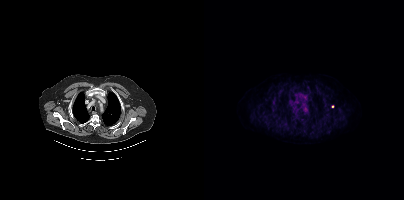
{"modality":"PSMA PET/CT","view":"axial","tracer":"18F","image_size":[404,200],"boxes_on":"pet_panel","coord_format":"x0,y0,x1,y1","lesion_bboxes":[],"small_foci_centers":[[332,106]]}